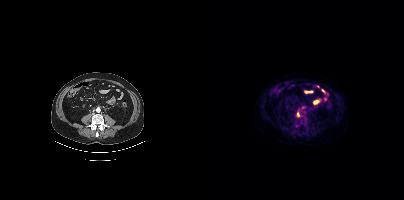
{"image_size":[404,200],"boxes_on":"pet_panel","coord_format":"x0,y0,x1,y1","lesion_bboxes":[],"small_foci_centers":[[298,114],[303,107]],"modality":"PSMA PET/CT","view":"axial","tracer":"18F-PSMA"}